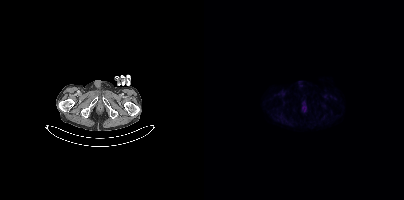
No PSMA-avid tumor lesions on this slice. Left: CT. Right: PSMA PET, same axial level, 18F-PSMA tracer.